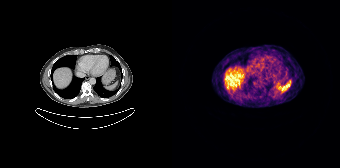
modality: PSMA PET/CT | tracer: 68Ga-PSMA | view: axial | PET matrix: 168×168
This slice has no annotated PSMA-avid lesion.